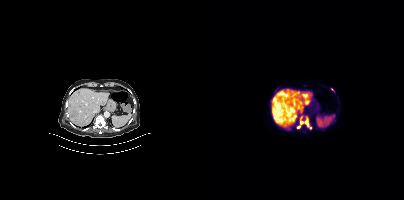
{"modality":"PSMA PET/CT","view":"axial","tracer":"18F-PSMA","image_size":[404,200],"boxes_on":"pet_panel","coord_format":"x0,y0,x1,y1","lesion_bboxes":[[300,116,311,129],[300,115,303,119]],"small_foci_centers":[[299,126],[332,89]]}